Paired axial CT (left) and PSMA PET (right), [18F]PSMA-1007 tracer. Acquired on Siemens Biograph mCT Flow 20. PET matrix 200×200, 4.1 mm in-plane voxel size.
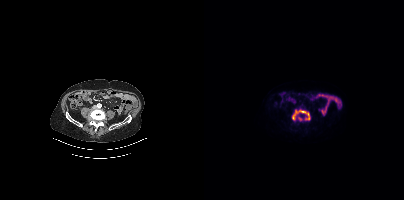
Coordinates are pixels of the whole 404×200 image, on the PET (right) panel. PSMA-avid tumor lesion bounding boxes:
| # | x0 | y0 | x1 | y1 |
|---|---|---|---|---|
| 1 | 291 | 109 | 310 | 121 |